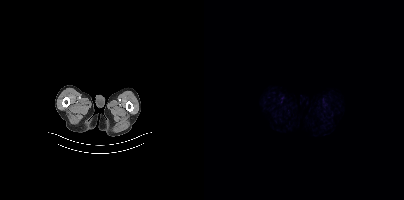
- Paired axial CT (left) and PSMA PET (right), 18F tracer
- slice position z = -1054 mm
- PET matrix 200×200, 4.1 mm in-plane voxel size
Findings: This slice has no annotated PSMA-avid lesion.